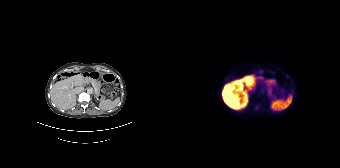
Paired axial CT (left) and PSMA PET (right), [18F]PSMA-1007 tracer. Slice position z = -1320 mm. PET matrix 168×168, 4.1 mm in-plane voxel size. Coordinates are pixels of the whole 340×168 image, on the PET (right) panel. PSMA-avid tumor lesion bounding box (x0, y0)-(x1, y1): (254, 105)-(258, 109).